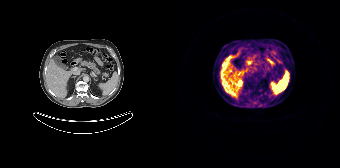
- Paired axial CT (left) and PSMA PET (right), 68Ga-PSMA tracer
- acquired on Siemens Biograph 64-4R TruePoint
- slice position z = 1396 mm
- PET matrix 168×168, 4.1 mm in-plane voxel size
Findings: No PSMA-avid tumor lesions on this slice.